Technique: Paired axial CT (left) and PSMA PET (right), 18F-PSMA tracer. PET matrix 200×200, 4.1 mm in-plane voxel size.
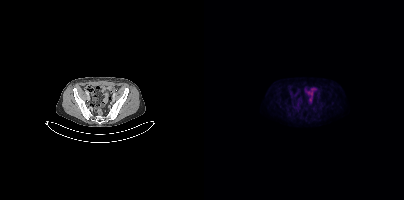
Findings: No tumor lesions annotated on this slice.